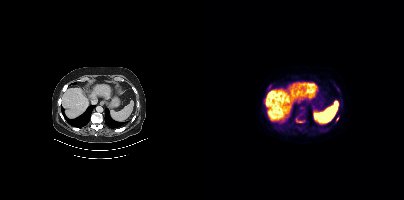
Technique: Left: CT. Right: PSMA PET, same axial level, [18F]PSMA-1007 tracer. acquired on Siemens Biograph mCT Flow 20. slice 276 of 464. PET matrix 200×200, 4.1 mm in-plane voxel size.
Findings: Coordinates are pixels of the whole 404×200 image, on the PET (right) panel. (showing 7 of 9 foci) PSMA-avid tumor lesion bounding boxes (x0,y0,x1,y1): [297,113,305,120], [336,87,340,91], [268,84,272,87], [336,117,338,121]. Small PSMA-avid foci (2 to 4 PET voxels across) near (center x, center y): (324, 130), (301, 129), (299, 121).